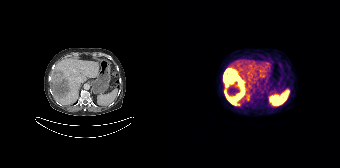
modality: PSMA PET/CT | tracer: [68Ga]Ga-PSMA-11 | view: axial | PET matrix: 168×168
Coordinates are pixels of the whole 340×168 image, on the PET (right) panel. PSMA-avid tumor lesion bounding box (x0, y0)-(x1, y1): (224, 69)-(244, 105). Small PSMA-avid focus (2 to 4 PET voxels across) near (center x, center y): (248, 98).